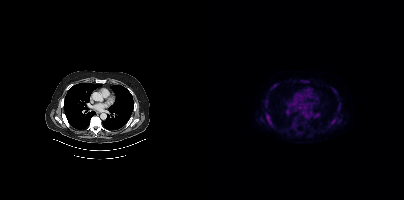
{"modality":"PSMA PET/CT","view":"axial","tracer":"18F-PSMA","image_size":[404,200],"boxes_on":"pet_panel","coord_format":"x0,y0,x1,y1","lesion_bboxes":[[266,113,272,125],[271,84,277,89],[331,117,336,124],[264,99,268,105],[292,124,296,128]],"small_foci_centers":[[339,106],[298,122],[304,81],[333,89]]}